Technique: Two-panel axial: CT | PSMA PET, 18F-PSMA tracer.
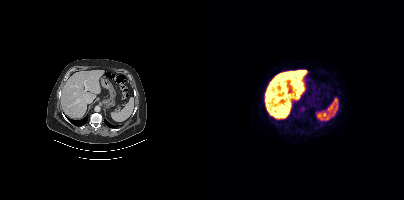
Findings: No PSMA-avid tumor lesions on this slice.